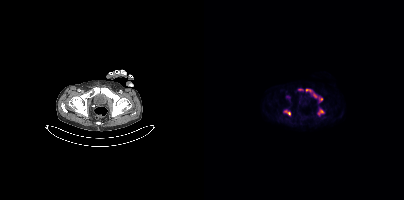
Coordinates are pixels of the whole 404×200 image, on the PET (right) panel. PSMA-avid tumor lesion bounding boxes (x0,y0,x1,y1): [317,109,324,115], [283,109,290,114], [313,93,317,97], [306,89,311,91], [319,97,322,101]. Small PSMA-avid focus (2 to 4 PET voxels across) near (center x, center y): (300, 89).